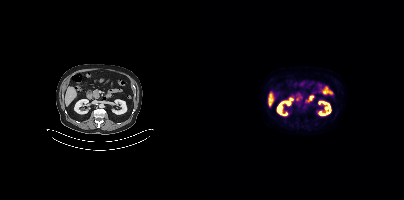
Technique: Two-panel axial: CT | PSMA PET, 18F tracer. slice position z = -1210 mm. PET matrix 200×200, 4.1 mm in-plane voxel size.
Findings: Negative for PSMA-avid disease on this slice.